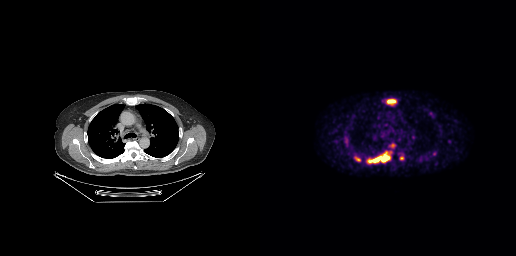
Coordinates are pixels of the whole 516×256 image, on the PET (right) panel. PSMA-avid tumor lesion bounding boxes:
| # | x0 | y0 | x1 | y1 |
|---|---|---|---|---|
| 1 | 367 | 151 | 390 | 163 |
| 2 | 387 | 99 | 396 | 104 |
| 3 | 354 | 156 | 360 | 161 |
Small PSMA-avid foci (2 to 4 PET voxels across) near (center x, center y): (401, 158); (346, 140); (393, 145); (430, 113).
Left: CT. Right: PSMA PET, same axial level, 18F-PSMA tracer. Acquired on GE Discovery 690. PET matrix 256×256, 2.7 mm in-plane voxel size.